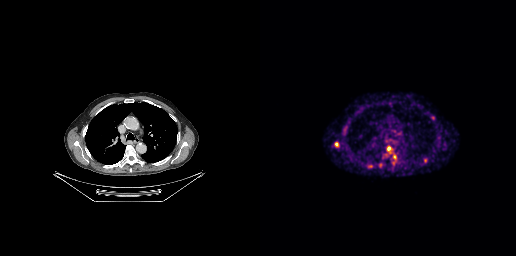
Two-panel axial: CT | PSMA PET, 68Ga-PSMA tracer. Acquired on GE Discovery 690. PET matrix 256×256, 2.7 mm in-plane voxel size.
Coordinates are pixels of the whole 516×256 image, on the PET (right) panel. PSMA-avid tumor lesion bounding boxes:
| # | x0 | y0 | x1 | y1 |
|---|---|---|---|---|
| 1 | 387 | 148 | 396 | 164 |
| 2 | 367 | 164 | 372 | 168 |
| 3 | 431 | 116 | 435 | 120 |
| 4 | 424 | 158 | 427 | 162 |
| 5 | 335 | 142 | 338 | 146 |